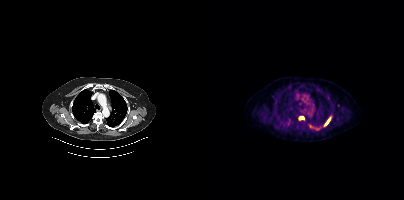
Coordinates are pixels of the whole 404×200 image, on the PET (right) panel. (showing 3 of 4 foci) PSMA-avid tumor lesion bounding boxes (x0, y0)-(x1, y1): (324, 117)-(330, 125) | (310, 125)-(320, 130) | (299, 116)-(303, 119).